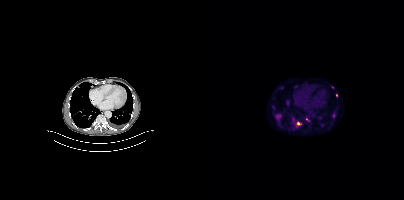
Technique: Two-panel axial: CT | PSMA PET, 18F-PSMA tracer. slice position z = 322 mm.
Findings: Coordinates are pixels of the whole 404×200 image, on the PET (right) panel. (showing 8 of 11 foci) PSMA-avid tumor lesion bounding boxes (x1, y1, x2, y2): x1=275 y1=114 x2=281 y2=121; x1=296 y1=121 x2=301 y2=125; x1=332 y1=113 x2=335 y2=117; x1=306 y1=118 x2=309 y2=122. Small PSMA-avid foci (2 to 4 PET voxels across) near (center x, center y): (273, 106); (282, 87); (336, 95); (287, 102).